deidentification: rectangular block over head set to black | modality: PSMA PET/CT | tracer: [18F]PSMA-1007 | view: axial | PET matrix: 200×200
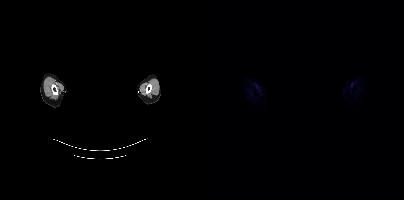
Negative for PSMA-avid disease on this slice.